Two-panel axial: CT | PSMA PET, 18F-PSMA tracer.
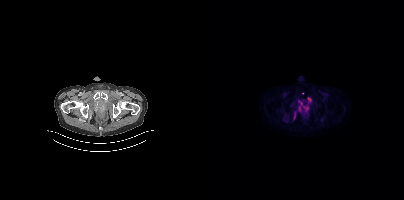
Coordinates are pixels of the whole 404×200 image, on the PET (right) panel. (showing 4 of 5 foci) PSMA-avid tumor lesion bounding boxes (x1, y1, x2, y2): x1=298 y1=100 x2=308 y2=111 / x1=307 y1=97 x2=311 y2=102 / x1=293 y1=114 x2=295 y2=118 / x1=299 y1=106 x2=300 y2=111.